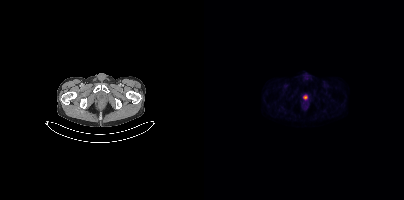
Two-panel axial: CT | PSMA PET, [18F]PSMA-1007 tracer. Slice 52 of 448. This slice has no annotated PSMA-avid lesion.